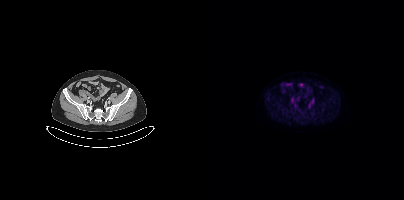
Findings: Negative for PSMA-avid disease on this slice.
Technique: Two-panel axial: CT | PSMA PET, [18F]PSMA-1007 tracer. acquired on Siemens Biograph mCT Flow 20.